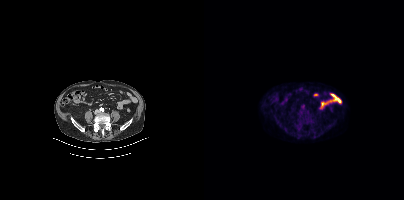
No tumor lesions annotated on this slice.